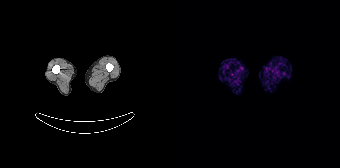
No PSMA-avid tumor lesions on this slice.